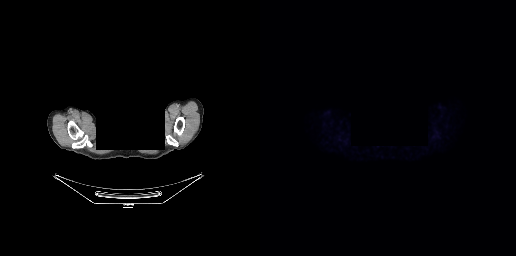
- Left: CT. Right: PSMA PET, same axial level, 18F-PSMA tracer
- the face region was removed for patient privacy by blanking a rectangle over the head
Findings: Negative for PSMA-avid disease on this slice.